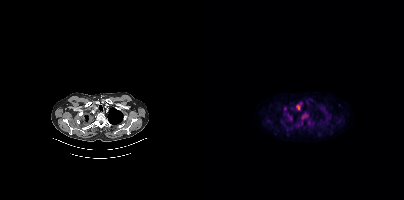
{"modality":"PSMA PET/CT","view":"axial","tracer":"[18F]PSMA-1007","image_size":[404,200],"boxes_on":"pet_panel","coord_format":"x0,y0,x1,y1","partial":true,"lesion_bboxes":[[301,113,308,120],[287,113,292,121],[297,105,299,109]],"small_foci_centers":[[285,109]]}